Technique: Paired axial CT (left) and PSMA PET (right), 18F tracer. acquired on GE Discovery 690. PET matrix 256×256, 2.7 mm in-plane voxel size.
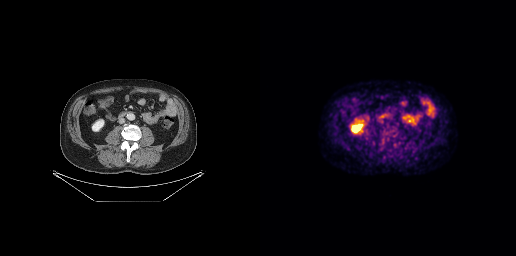
Findings: This slice has no annotated PSMA-avid lesion.